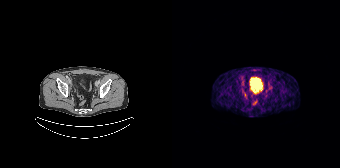
Coordinates are pixels of the whole 340×168 image, on the PET (right) panel. Small PSMA-avid focus (2 to 4 PET voxels across) near (center x, center y): (244, 94).